modality: PSMA PET/CT | tracer: [18F]PSMA-1007 | view: axial | PET matrix: 200×200
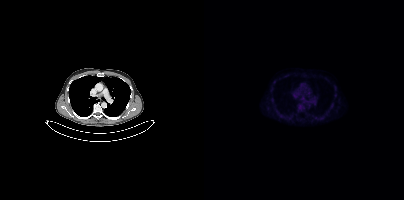
Coordinates are pixels of the whole 404×200 image, on the PET (right) panel. Small PSMA-avid focus (2 to 4 PET voxels across) near (center x, center y): (302, 98).